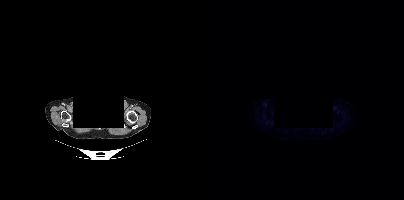
modality: PSMA PET/CT | tracer: [18F]PSMA-1007 | view: axial | de-identification: privacy mask over head
No PSMA-avid tumor lesions on this slice.